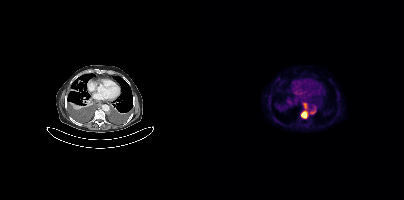
Left: CT. Right: PSMA PET, same axial level, 18F tracer. Slice 237 of 381. PET matrix 200×200, 4.1 mm in-plane voxel size. Coordinates are pixels of the whole 404×200 image, on the PET (right) panel. PSMA-avid tumor lesion bounding boxes (x0,y0,x1,y1): [301,111,306,118]; [304,103,306,107].